modality: PSMA PET/CT | tracer: 18F | view: axial
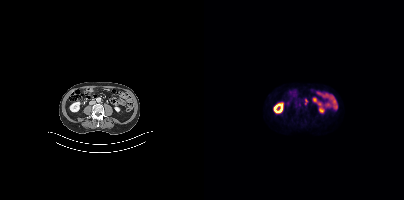
Coordinates are pixels of the whole 404×200 image, on the PET (right) panel. (showing 1 of 2 foci) Small PSMA-avid focus (2 to 4 PET voxels across) near (center x, center y): (306, 100).